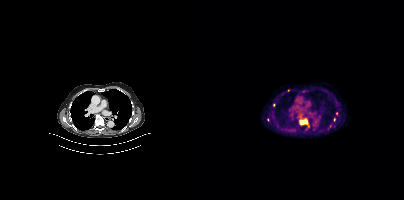
Coordinates are pixels of the whole 404×200 image, on the PET (right) panel. PSMA-avid tumor lesion bounding box (x0,y0,x1,y1): [299,118,309,126]. Small PSMA-avid foci (2 to 4 PET voxels across) near (center x, center y): (268, 119) (273, 104) (336, 113) (288, 90) (334, 119).